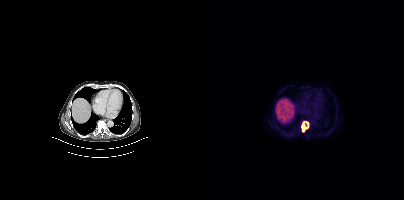
Left: CT. Right: PSMA PET, same axial level, 18F-PSMA tracer. Acquired on Siemens Biograph mCT Flow 20.
Coordinates are pixels of the whole 404×200 image, on the PET (right) panel. PSMA-avid tumor lesion bounding boxes:
| # | x0 | y0 | x1 | y1 |
|---|---|---|---|---|
| 1 | 301 | 121 | 309 | 132 |